Technique: Two-panel axial: CT | PSMA PET, [18F]PSMA-1007 tracer. PET matrix 200×200, 4.1 mm in-plane voxel size.
Note: A rectangle over the head was blacked out to remove identifiable facial features.
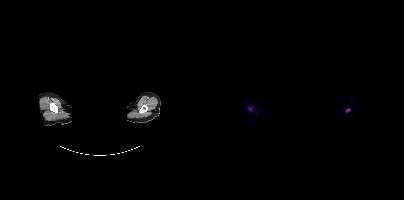
Findings: Coordinates are pixels of the whole 404×200 image, on the PET (right) panel. PSMA-avid tumor lesion bounding boxes (x0,y0,x1,y1): [248,107,252,111]; [346,108,349,112].